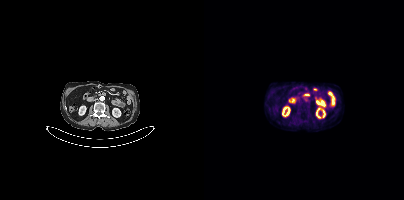
This slice has no annotated PSMA-avid lesion.